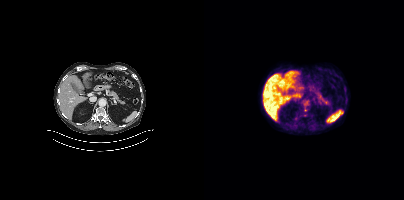
Paired axial CT (left) and PSMA PET (right), 18F tracer. Acquired on Siemens Biograph mCT Flow 20. Only PSMA-avid lesion pieces thinner than 2 PET voxels on this slice (not listed).